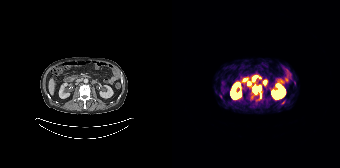
Left: CT. Right: PSMA PET, same axial level, 68Ga-PSMA tracer. PET matrix 168×168, 4.1 mm in-plane voxel size.
Coordinates are pixels of the whole 340×168 image, on the PET (right) panel. PSMA-avid tumor lesion bounding boxes (partial; 1 more focus not listed):
| # | x0 | y0 | x1 | y1 |
|---|---|---|---|---|
| 1 | 257 | 85 | 261 | 90 |
| 2 | 263 | 80 | 266 | 84 |
| 3 | 259 | 94 | 261 | 99 |
| 4 | 253 | 88 | 255 | 92 |
Small PSMA-avid foci (2 to 4 PET voxels across) near (center x, center y): (282, 102); (253, 79); (248, 83); (259, 77).